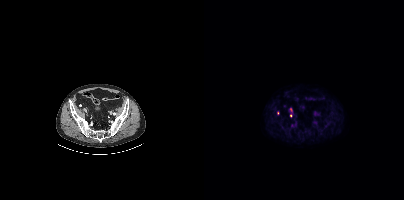
modality: PSMA PET/CT | tracer: [18F]PSMA-1007 | view: axial
Coordinates are pixels of the whole 404×200 image, on the PET (right) panel. (showing 2 of 3 foci) Small PSMA-avid foci (2 to 4 PET voxels across) near (center x, center y): (290, 115) / (290, 109).